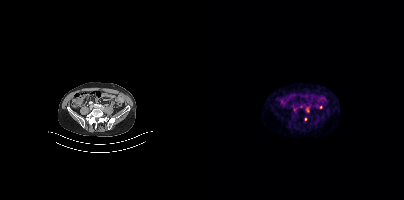
Coordinates are pixels of the whole 404×200 image, on the PET (right) panel. (showing 2 of 3 foci) Small PSMA-avid foci (2 to 4 PET voxels across) near (center x, center y): (305, 119), (307, 110).